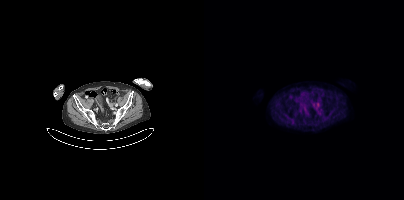
Coordinates are pixels of the whole 404×200 image, on the PET (right) panel. Small PSMA-avid focus (2 to 4 PET voxels across) near (center x, center y): (317, 103). Left: CT. Right: PSMA PET, same axial level, 18F tracer. Acquired on Siemens Biograph mCT Flow 20. Slice position z = -1473 mm.